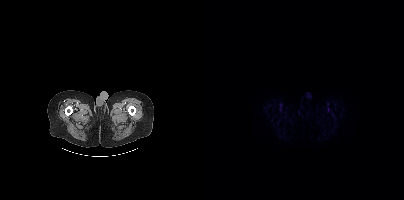
Technique: Left: CT. Right: PSMA PET, same axial level, 18F-PSMA tracer. acquired on Siemens Biograph mCT Flow 20.
Findings: No tumor lesions annotated on this slice.